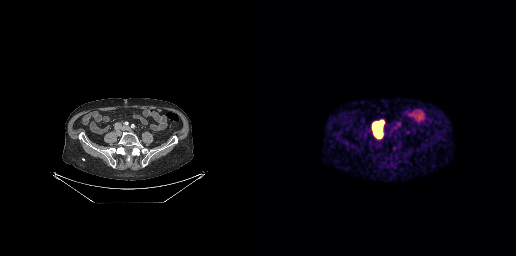
Coordinates are pixels of the whole 516×256 image, on the PET (right) panel. PSMA-avid tumor lesion bounding box (x1, y1, x2, y2): x1=374 y1=123 x2=381 y2=136.